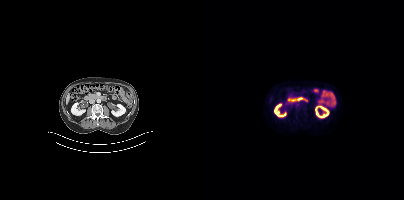
Two-panel axial: CT | PSMA PET, 18F tracer. Acquired on Siemens Biograph mCT Flow 20. Slice 174 of 411. PET matrix 200×200, 4.1 mm in-plane voxel size. No PSMA-avid tumor lesions on this slice.